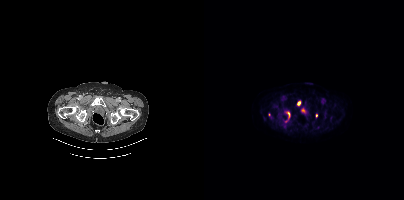
Findings: Coordinates are pixels of the whole 404×200 image, on the PET (right) panel. Small PSMA-avid foci (2 to 4 PET voxels across) near (center x, center y): (299, 103) | (316, 115) | (269, 114) | (288, 113).
- Left: CT. Right: PSMA PET, same axial level, 18F-PSMA tracer
- PET matrix 200×200, 4.1 mm in-plane voxel size